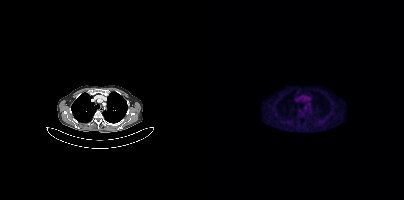
Paired axial CT (left) and PSMA PET (right), 18F tracer. Slice 309 of 397. PET matrix 200×200, 4.1 mm in-plane voxel size. No PSMA-avid tumor lesions on this slice.